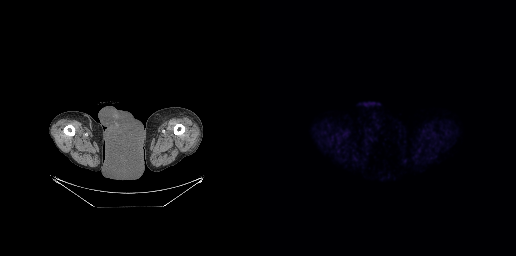
- Paired axial CT (left) and PSMA PET (right), 18F tracer
- slice 40 of 299
- PET matrix 256×256, 2.7 mm in-plane voxel size
Findings: No tumor lesions annotated on this slice.